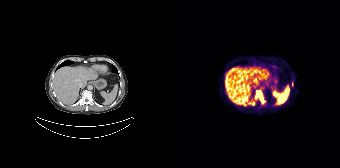
Coordinates are pixels of the whole 340×168 image, on the PET (right) panel. (showing 2 of 3 foci) PSMA-avid tumor lesion bounding boxes (x0,y0,x1,y1): [255,91,265,103] [249,100,254,105].